Left: CT. Right: PSMA PET, same axial level, [18F]PSMA-1007 tracer. Acquired on Siemens Biograph mCT Flow 20. Slice position z = -632 mm. PET matrix 200×200, 4.1 mm in-plane voxel size.
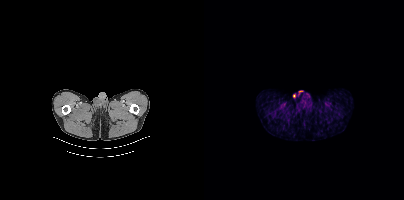
Negative for PSMA-avid disease on this slice.